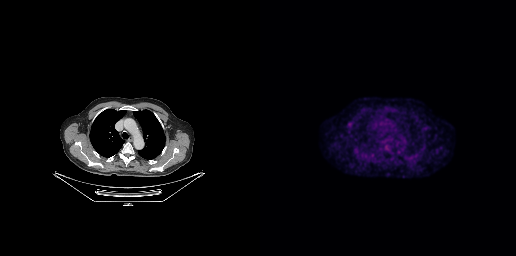
Negative for PSMA-avid disease on this slice.